Left: CT. Right: PSMA PET, same axial level, [18F]PSMA-1007 tracer.
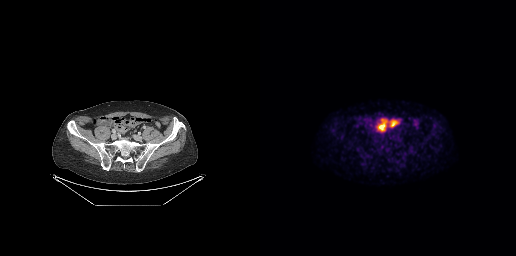
No tumor lesions annotated on this slice.